Technique: Paired axial CT (left) and PSMA PET (right), 18F-PSMA tracer.
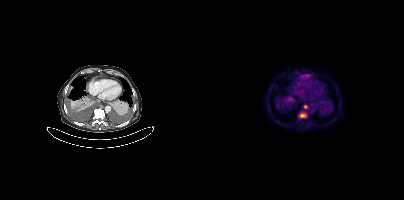
Findings: Coordinates are pixels of the whole 404×200 image, on the PET (right) panel. Small PSMA-avid foci (2 to 4 PET voxels across) near (center x, center y): (305, 106), (302, 115).